Paired axial CT (left) and PSMA PET (right), 18F-PSMA tracer. Acquired on Siemens Biograph 64-4R TruePoint. Slice 26 of 195. PET matrix 168×168, 4.1 mm in-plane voxel size.
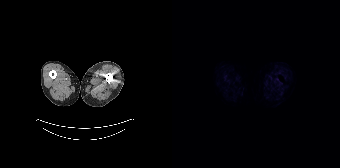
No PSMA-avid tumor lesions on this slice.